- Paired axial CT (left) and PSMA PET (right), [18F]PSMA-1007 tracer
- acquired on Siemens Biograph mCT Flow 20
- slice position z = -1362 mm
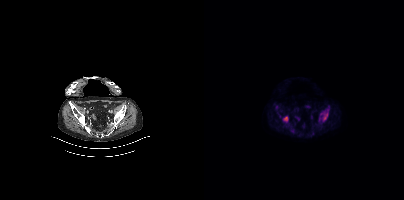
Findings: Coordinates are pixels of the whole 404×200 image, on the PET (right) panel. (showing 2 of 3 foci) PSMA-avid tumor lesion bounding boxes (x0,y0,x1,y1): [321,112,327,120], [283,116,288,122].